Two-panel axial: CT | PSMA PET, 18F-PSMA tracer. Slice position z = -434 mm.
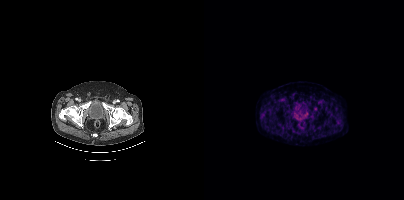
Negative for PSMA-avid disease on this slice.